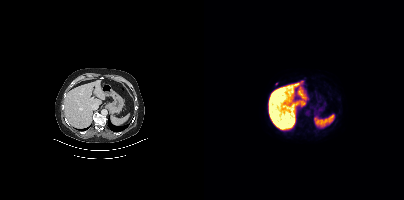
- Left: CT. Right: PSMA PET, same axial level, 18F tracer
- PET matrix 200×200, 4.1 mm in-plane voxel size
Findings: Coordinates are pixels of the whole 404×200 image, on the PET (right) panel. Small PSMA-avid focus (2 to 4 PET voxels across) near (center x, center y): (276, 84).